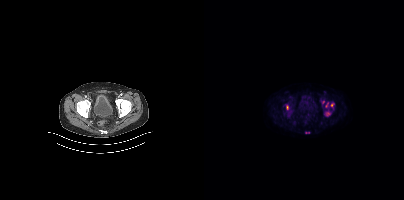
{"modality":"PSMA PET/CT","view":"axial","tracer":"18F-PSMA","image_size":[404,200],"boxes_on":"pet_panel","coord_format":"x0,y0,x1,y1","partial":true,"lesion_bboxes":[[305,132,309,133]],"small_foci_centers":[[332,105],[287,107],[328,114],[323,101]]}